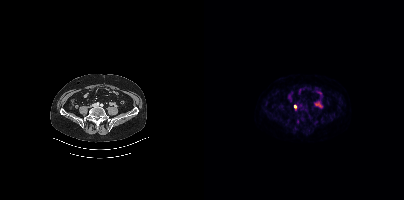
{"modality":"PSMA PET/CT","view":"axial","tracer":"18F-PSMA","image_size":[404,200],"boxes_on":"pet_panel","coord_format":"x0,y0,x1,y1","lesion_bboxes":[],"small_foci_centers":[[294,106]]}